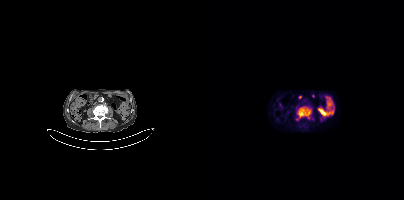
Coordinates are pixels of the whole 404×200 image, on the PET (right) panel. (showing 1 of 2 foci) PSMA-avid tumor lesion bounding box (x1, y1, x2, y2): x1=297 y1=107 x2=311 y2=118.
modality: PSMA PET/CT | tracer: 18F | view: axial